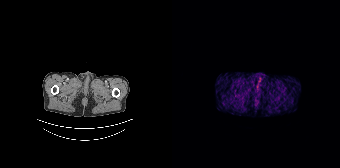
No tumor lesions annotated on this slice.
modality: PSMA PET/CT | tracer: 68Ga | view: axial | PET matrix: 168×168